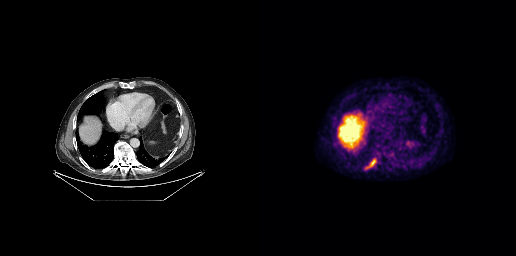
Findings: Coordinates are pixels of the whole 516×256 image, on the PET (right) panel. PSMA-avid tumor lesion bounding box (x0, y0)-(x1, y1): (364, 157)-(377, 170).
Technique: Paired axial CT (left) and PSMA PET (right), [18F]PSMA-1007 tracer. PET matrix 256×256, 2.7 mm in-plane voxel size.